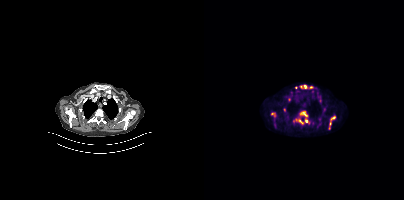
Coordinates are pixels of the whole 404×200 image, on the PET (right) panel. (showing 10 of 11 foci) PSMA-avid tumor lesion bounding boxes (x0,y0,x1,y1): [293,110,314,125]; [300,84,312,89]; [273,119,276,128]; [271,112,275,116]; [330,116,335,120]. Small PSMA-avid foci (2 to 4 PET voxels across) near (center x, center y): (330, 123); (296, 88); (289, 100); (284, 109); (329, 128).